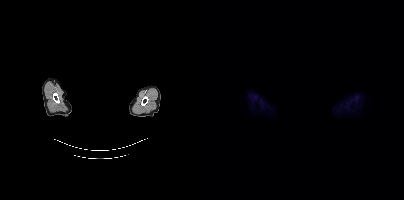
Left: CT. Right: PSMA PET, same axial level, 18F tracer. PET matrix 200×200, 4.1 mm in-plane voxel size. Head region blanked for anonymization (face removed). No PSMA-avid tumor lesions on this slice.